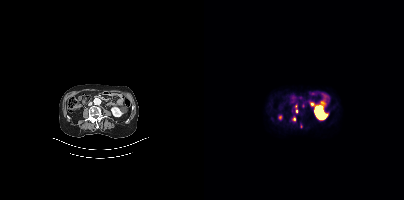
Coordinates are pixels of the whole 404×200 image, on the PET (right) panel. PSMA-avid tumor lesion bounding box (x1, y1, x2, y2): x1=302 y1=103 x2=304 y2=107. Small PSMA-avid foci (2 to 4 PET voxels across) near (center x, center y): (294, 118) / (296, 111) / (295, 106) / (301, 126).